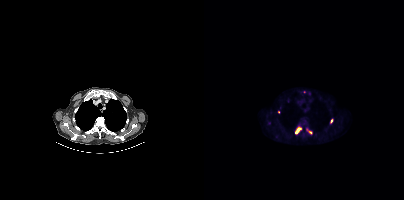
Coordinates are pixels of the whole 404×200 image, on the PET (right) panel. PSMA-avid tumor lesion bounding boxes (partial; 1 more focus not listed):
| # | x0 | y0 | x1 | y1 |
|---|---|---|---|---|
| 1 | 295 | 127 | 302 | 133 |
Small PSMA-avid foci (2 to 4 PET voxels across) near (center x, center y): (331, 120); (310, 132); (306, 129); (304, 91).
Paired axial CT (left) and PSMA PET (right), 18F-PSMA tracer.